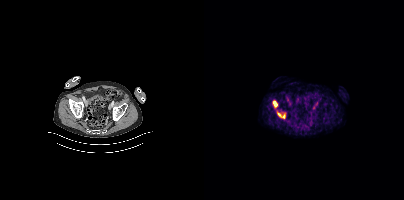
Findings: Coordinates are pixels of the whole 404×200 image, on the PET (right) panel. PSMA-avid tumor lesion bounding boxes (x1, y1, x2, y2): x1=277 y1=112 x2=285 y2=118 / x1=273 y1=100 x2=277 y2=107.
Technique: Two-panel axial: CT | PSMA PET, 18F-PSMA tracer. slice 107 of 427. PET matrix 200×200, 4.1 mm in-plane voxel size.